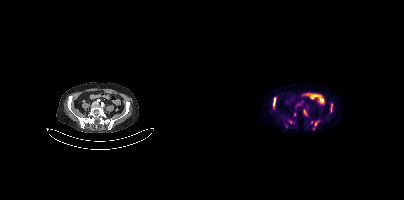
Coordinates are pixels of the whole 404×200 image, on the PET (right) panel. PSMA-avid tumor lesion bounding boxes (x1, y1, x2, y2): x1=273 y1=97 x2=276 y2=108; x1=331 y1=104 x2=332 y2=111; x1=315 y1=121 x2=318 y2=125. Small PSMA-avid foci (2 to 4 PET voxels across) near (center x, center y): (294, 114); (290, 121).